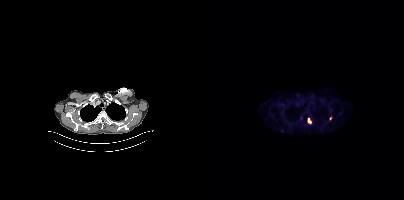
modality: PSMA PET/CT | tracer: 18F | view: axial | PET matrix: 200×200
Coordinates are pixels of the whole 404×200 image, on the PET (right) panel. PSMA-avid tumor lesion bounding box (x1, y1, x2, y2): x1=308 y1=118 x2=311 y2=123. Small PSMA-avid foci (2 to 4 PET voxels across) near (center x, center y): (301, 117) | (330, 118) | (281, 130).